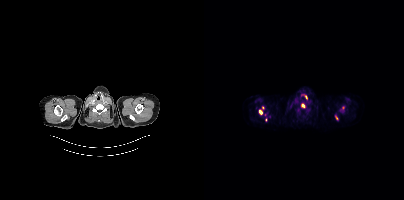
Findings: Coordinates are pixels of the whole 404×200 image, on the PET (right) panel. (showing 4 of 6 foci) PSMA-avid tumor lesion bounding box (x1, y1, x2, y2): x1=259 y1=110 x2=262 y2=114. Small PSMA-avid foci (2 to 4 PET voxels across) near (center x, center y): (303, 105) / (336, 118) / (262, 107).
- Two-panel axial: CT | PSMA PET, 18F-PSMA tracer